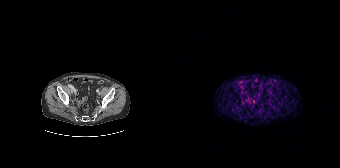
This slice has no annotated PSMA-avid lesion. Two-panel axial: CT | PSMA PET, 68Ga tracer. PET matrix 168×168, 4.1 mm in-plane voxel size.